A rectangle over the head was blacked out to remove identifiable facial features. Two-panel axial: CT | PSMA PET, 18F tracer. Slice 397 of 452. PET matrix 200×200, 4.1 mm in-plane voxel size.
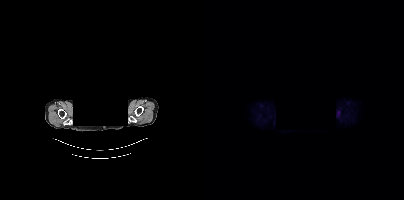
No PSMA-avid tumor lesions on this slice.